Left: CT. Right: PSMA PET, same axial level, 18F tracer. Slice position z = -752 mm. PET matrix 200×200, 4.1 mm in-plane voxel size.
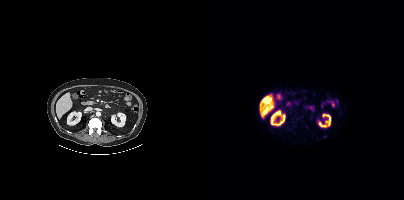
Coordinates are pixels of the whole 404×200 image, on the PET (right) panel. Small PSMA-avid focus (2 to 4 PET voxels across) near (center x, center y): (324, 136).